An anonymization step blacked out a rectangle in this scan. Two-panel axial: CT | PSMA PET, [18F]PSMA-1007 tracer. PET matrix 200×200, 4.1 mm in-plane voxel size.
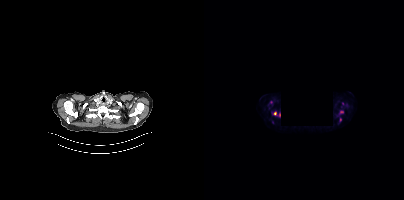
Coordinates are pixels of the whole 404×200 image, on the PET (right) panel. PSMA-avid tumor lesion bounding boxes:
| # | x0 | y0 | x1 | y1 |
|---|---|---|---|---|
| 1 | 339 | 110 | 343 | 113 |
Small PSMA-avid foci (2 to 4 PET voxels across) near (center x, center y): (275, 113); (279, 115); (340, 119); (342, 103).